modality: PSMA PET/CT | tracer: [18F]PSMA-1007 | view: axial | PET matrix: 200×200
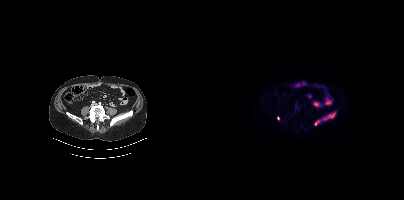
Coordinates are pixels of the whole 404×200 image, on the PET (right) panel. PSMA-avid tumor lesion bounding boxes (x0, y0)-(x1, y1): (324, 113)-(335, 119) | (315, 120)-(319, 124). Small PSMA-avid focus (2 to 4 PET voxels across) near (center x, center y): (278, 118).